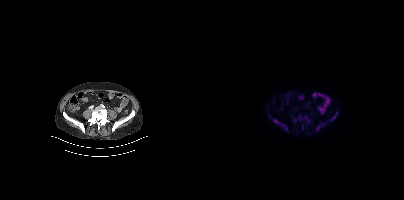
{"modality":"PSMA PET/CT","view":"axial","tracer":"18F-PSMA","image_size":[404,200],"boxes_on":"pet_panel","coord_format":"x0,y0,x1,y1","partial":true,"lesion_bboxes":[[273,119,287,130],[330,112,337,120],[316,125,320,130]],"small_foci_centers":[[322,124],[302,128]]}